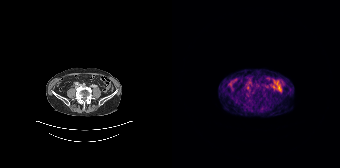
Negative for PSMA-avid disease on this slice.